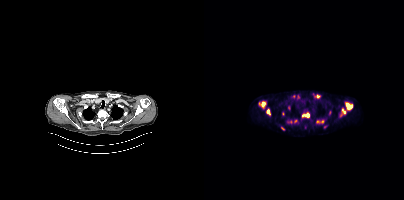
{"modality":"PSMA PET/CT","view":"axial","tracer":"18F-PSMA","image_size":[404,200],"boxes_on":"pet_panel","coord_format":"x0,y0,x1,y1","partial":true,"lesion_bboxes":[[340,102,352,116],[316,120,324,123],[302,113,309,117],[289,119,297,123],[261,101,265,107],[266,109,270,115],[288,105,290,109],[315,94,319,97]],"small_foci_centers":[[282,128],[293,96],[325,126],[298,96]]}